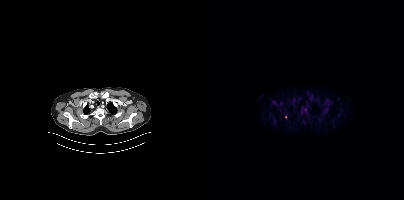
Two-panel axial: CT | PSMA PET, 18F tracer. PET matrix 200×200, 4.1 mm in-plane voxel size. Coordinates are pixels of the whole 404×200 image, on the PET (right) panel. Small PSMA-avid focus (2 to 4 PET voxels across) near (center x, center y): (285, 116).